- Left: CT. Right: PSMA PET, same axial level, [68Ga]Ga-PSMA-11 tracer
- acquired on Siemens Biograph 64-4R TruePoint
- slice 37 of 195
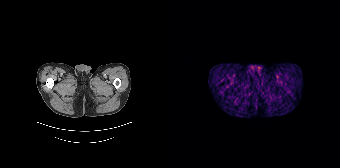
Findings: No PSMA-avid tumor lesions on this slice.